modality: PSMA PET/CT | tracer: 68Ga | view: axial
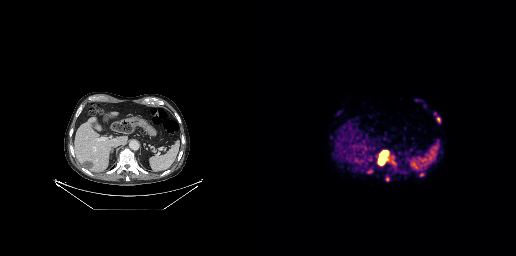
Coordinates are pixels of the whole 516×256 image, on the PET (right) panel. (showing 5 of 6 foci) PSMA-avid tumor lesion bounding boxes (x1, y1, x2, y2): x1=379 y1=151 x2=387 y2=164; x1=420 y1=173 x2=424 y2=176. Small PSMA-avid foci (2 to 4 PET voxels across) near (center x, center y): (387, 179); (438, 119); (395, 164).